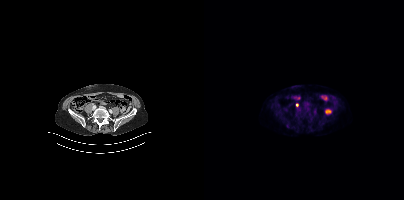
Findings: Coordinates are pixels of the whole 404×200 image, on the PET (right) panel. Small PSMA-avid focus (2 to 4 PET voxels across) near (center x, center y): (296, 104).
- Left: CT. Right: PSMA PET, same axial level, [18F]PSMA-1007 tracer
- slice 129 of 423